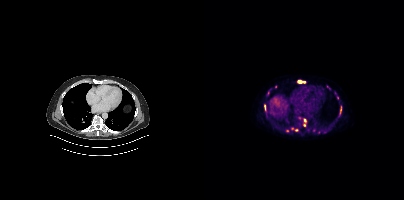
Two-panel axial: CT | PSMA PET, 18F tracer. PET matrix 200×200, 4.1 mm in-plane voxel size.
Coordinates are pixels of the whole 404×200 image, on the PET (right) panel. PSMA-avid tumor lesion bounding boxes (partial; 2 more foci not listed):
| # | x0 | y0 | x1 | y1 |
|---|---|---|---|---|
| 1 | 298 | 80 | 305 | 83 |
| 2 | 304 | 118 | 306 | 122 |
| 3 | 264 | 105 | 265 | 109 |
Small PSMA-avid foci (2 to 4 PET voxels across) near (center x, center y): (304, 125); (296, 130); (292, 128).